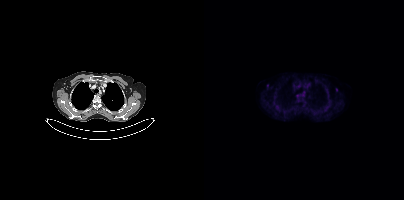
This slice has no annotated PSMA-avid lesion.